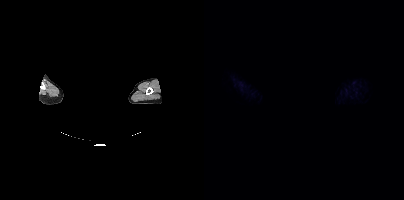
modality: PSMA PET/CT | tracer: [18F]PSMA-1007 | view: axial | de-identification: head region blanked (face removed)
No PSMA-avid tumor lesions on this slice.